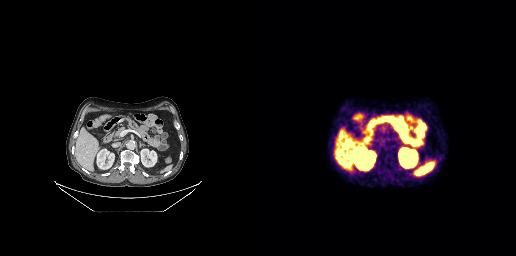
- Two-panel axial: CT | PSMA PET, 68Ga-PSMA tracer
- acquired on GE Discovery 690
Findings: This slice has no annotated PSMA-avid lesion.